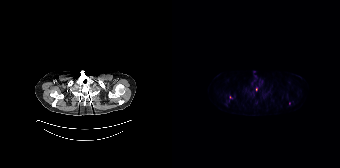
{"modality":"PSMA PET/CT","view":"axial","tracer":"[18F]PSMA-1007","image_size":[340,168],"boxes_on":"pet_panel","coord_format":"x0,y0,x1,y1","partial":true,"lesion_bboxes":[],"small_foci_centers":[[256,89]]}